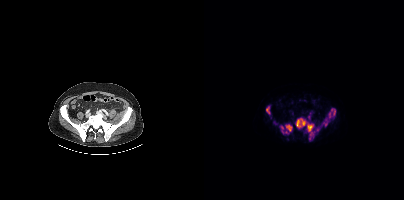
- Paired axial CT (left) and PSMA PET (right), 18F tracer
Findings: Coordinates are pixels of the whole 404×200 image, on the PET (right) panel. (showing 10 of 11 foci) PSMA-avid tumor lesion bounding boxes (x0,y0,x1,y1): [295,117,305,127], [328,108,335,117], [307,124,313,131], [321,119,329,126], [286,124,292,131], [309,134,313,139], [279,125,283,132], [266,107,269,113], [317,127,319,131]. Small PSMA-avid focus (2 to 4 PET voxels across) near (center x, center y): (274, 122).